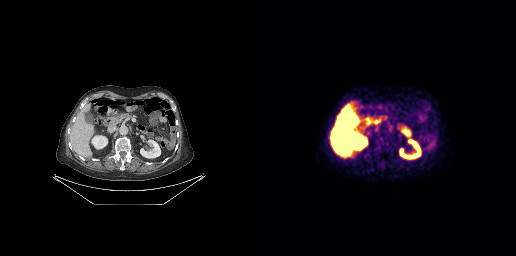
- Left: CT. Right: PSMA PET, same axial level, [18F]PSMA-1007 tracer
- acquired on GE Discovery 690
- slice position z = -400 mm
- PET matrix 256×256, 2.7 mm in-plane voxel size
Findings: Negative for PSMA-avid disease on this slice.